Technique: Two-panel axial: CT | PSMA PET, 18F-PSMA tracer. slice position z = -1114 mm.
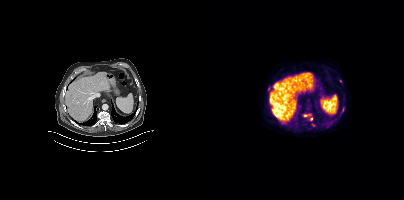
Findings: Coordinates are pixels of the whole 404×200 image, on the PET (right) panel. (showing 5 of 6 foci) PSMA-avid tumor lesion bounding boxes (x1, y1, x2, y2): x1=303 y1=114 x2=312 y2=120 / x1=268 y1=86 x2=271 y2=91 / x1=342 y1=107 x2=344 y2=111 / x1=311 y1=123 x2=315 y2=126. Small PSMA-avid focus (2 to 4 PET voxels across) near (center x, center y): (340, 81).